- Two-panel axial: CT | PSMA PET, 18F-PSMA tracer
- acquired on Siemens Biograph mCT Flow 20
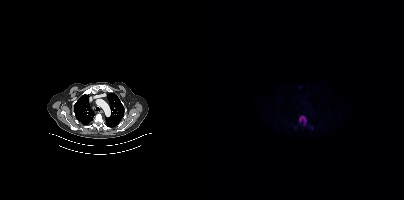
Findings: Coordinates are pixels of the whole 404×200 image, on the PET (right) panel. (showing 2 of 3 foci) PSMA-avid tumor lesion bounding box (x0,y0,x1,y1): [299,115,306,126]. Small PSMA-avid focus (2 to 4 PET voxels across) near (center x, center y): (295, 127).